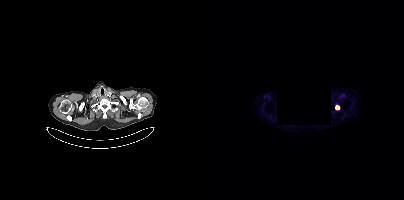
{"modality":"PSMA PET/CT","view":"axial","tracer":"[18F]PSMA-1007","image_size":[404,200],"boxes_on":"pet_panel","coord_format":"x0,y0,x1,y1","lesion_bboxes":[],"small_foci_centers":[[337,107]],"de-identification":"privacy mask (black rectangle)"}